modality: PSMA PET/CT | tracer: 68Ga-PSMA | view: axial
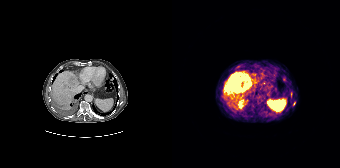
Coordinates are pixels of the whole 340×168 image, on the PET (right) panel. (showing 3 of 4 foci) PSMA-avid tumor lesion bounding boxes (x0,y0,x1,y1): [224,73,244,94], [246,77,251,82], [291,92,292,97].